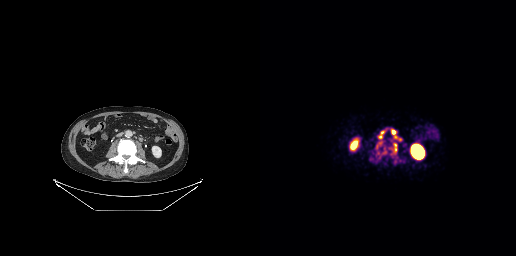
Paired axial CT (left) and PSMA PET (right), [68Ga]Ga-PSMA-11 tracer. Coordinates are pixels of the whole 516×256 image, on the PET (right) panel. PSMA-avid tumor lesion bounding boxes (x0, y0)-(x1, y1): (389, 142)-(397, 153) | (391, 129)-(397, 138) | (379, 131)-(383, 137). Small PSMA-avid focus (2 to 4 PET voxels across) near (center x, center y): (400, 139).